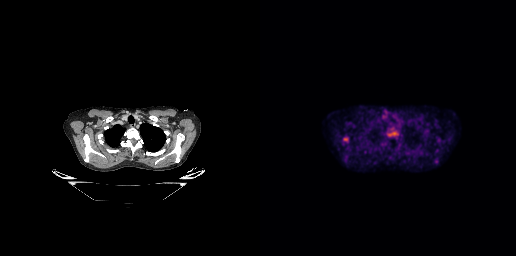
modality: PSMA PET/CT | tracer: [18F]PSMA-1007 | view: axial
Coordinates are pixels of the whole 516×256 image, on the PET (right) panel. PSMA-avid tumor lesion bounding boxes (x0, y0)-(x1, y1): (387, 128)-(398, 136) | (343, 136)-(348, 142).